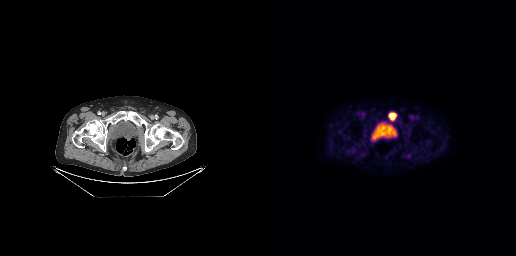
Coordinates are pixels of the whole 516×256 image, on the PET (right) panel. PSMA-avid tumor lesion bounding box (x0,y0,x1,y1): [389,113,396,119]. Two-panel axial: CT | PSMA PET, 18F tracer. Slice 59 of 263. PET matrix 256×256, 2.7 mm in-plane voxel size.